Paired axial CT (left) and PSMA PET (right), [18F]PSMA-1007 tracer. Acquired on Siemens Biograph mCT Flow 20. PET matrix 200×200, 4.1 mm in-plane voxel size.
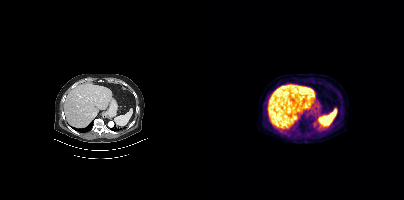
Negative for PSMA-avid disease on this slice.